modality: PSMA PET/CT | tracer: [18F]PSMA-1007 | view: axial | PET matrix: 200×200
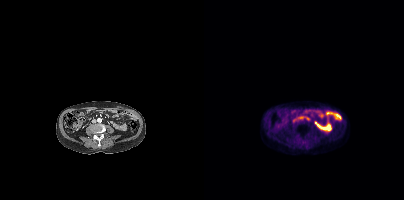
No tumor lesions annotated on this slice.